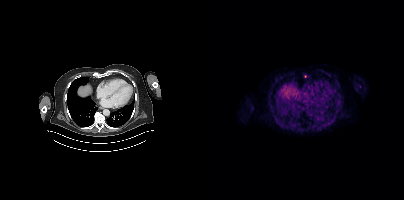
Coordinates are pixels of the whole 404×200 image, on the PET (right) panel. Small PSMA-avid focus (2 to 4 PET voxels across) near (center x, center y): (305, 76).
modality: PSMA PET/CT | tracer: [68Ga]Ga-PSMA-11 | view: axial